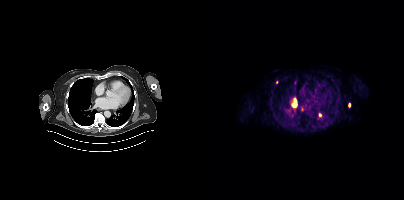
Coordinates are pixels of the whole 404×200 image, on the PET (right) panel. (showing 5 of 6 foci) PSMA-avid tumor lesion bounding box (x0,y0,x1,y1): [293,99,296,106]. Small PSMA-avid foci (2 to 4 PET voxels across) near (center x, center y): (276, 82), (349, 105), (301, 109), (319, 115).